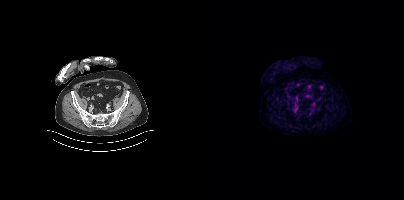
This slice has no annotated PSMA-avid lesion.